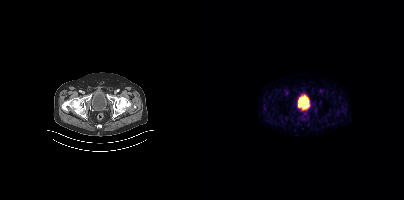
{"image_size":[404,200],"boxes_on":"pet_panel","coord_format":"x0,y0,x1,y1","psma_avid_lesions":false,"modality":"PSMA PET/CT","view":"axial","tracer":"[68Ga]Ga-PSMA-11"}